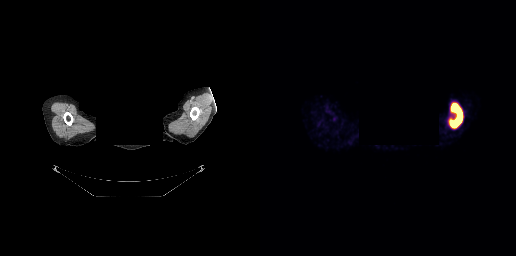
An anonymization step blacked out a rectangle over the head in this scan. Left: CT. Right: PSMA PET, same axial level, 68Ga-PSMA tracer. Acquired on GE Discovery 690. Slice position z = -248 mm. Coordinates are pixels of the whole 516×256 image, on the PET (right) panel. PSMA-avid tumor lesion bounding box (x1, y1, x2, y2): x1=449 y1=102 x2=463 y2=128.